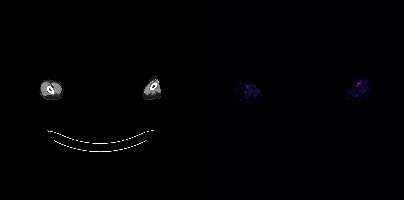
{"image_size":[404,200],"boxes_on":"pet_panel","coord_format":"x0,y0,x1,y1","psma_avid_lesions":false,"modality":"PSMA PET/CT","view":"axial","tracer":"18F","de-identification":"privacy mask over head"}